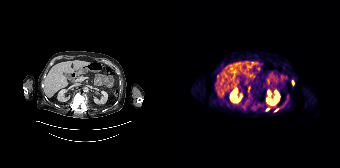
Coordinates are pixels of the whole 340×168 image, on the PET (right) panel. Small PSMA-avid foci (2 to 4 PET voxels across) near (center x, center y): (292, 82) / (276, 110) / (268, 109). Paired axial CT (left) and PSMA PET (right), [68Ga]Ga-PSMA-11 tracer. Acquired on Siemens Biograph 64-4R TruePoint. Slice 116 of 195. PET matrix 168×168, 4.1 mm in-plane voxel size.